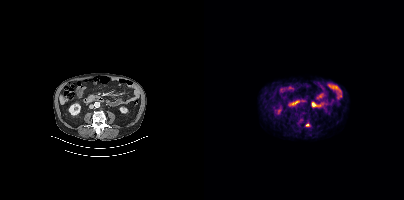
Technique: Paired axial CT (left) and PSMA PET (right), 18F-PSMA tracer. slice position z = -1334 mm.
Findings: Coordinates are pixels of the whole 404×200 image, on the PET (right) panel. Small PSMA-avid focus (2 to 4 PET voxels across) near (center x, center y): (307, 125).